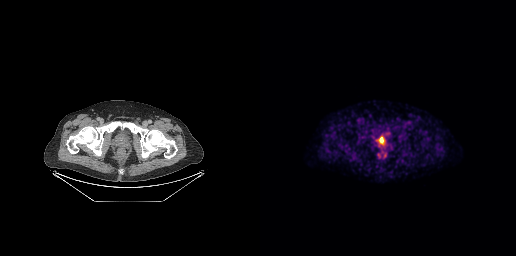
- Paired axial CT (left) and PSMA PET (right), [18F]PSMA-1007 tracer
- slice 73 of 299
Findings: Coordinates are pixels of the whole 516×256 image, on the PET (right) panel. Small PSMA-avid focus (2 to 4 PET voxels across) near (center x, center y): (381, 139).